Two-panel axial: CT | PSMA PET, 18F-PSMA tracer. Acquired on Siemens Biograph mCT Flow 20. PET matrix 200×200, 4.1 mm in-plane voxel size.
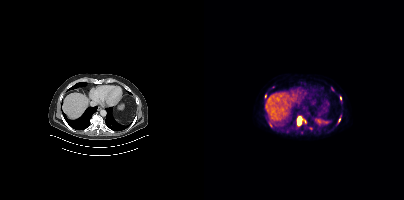
Coordinates are pixels of the whole 404×200 image, on the PET (right) panel. (showing 1 of 5 foci) PSMA-avid tumor lesion bounding box (x1, y1, x2, y2): x1=297 y1=119 x2=302 y2=125.